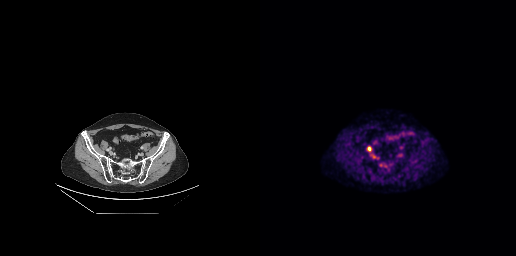
Coordinates are pixels of the whole 516×256 image, on the PET (right) panel. Small PSMA-avid focus (2 to 4 PET voxels across) near (center x, center y): (369, 148).